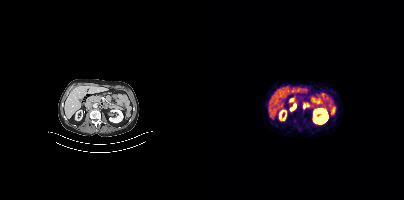
Coordinates are pixels of the whole 404×200 image, on the PET (right) panel. PSMA-avid tumor lesion bounding boxes:
| # | x0 | y0 | x1 | y1 |
|---|---|---|---|---|
| 1 | 290 | 105 | 295 | 110 |
| 2 | 303 | 104 | 306 | 108 |
Paired axial CT (left) and PSMA PET (right), 68Ga tracer. Slice position z = -1216 mm. PET matrix 200×200, 4.1 mm in-plane voxel size.